modality: PSMA PET/CT | tracer: 18F | view: axial | PET matrix: 200×200
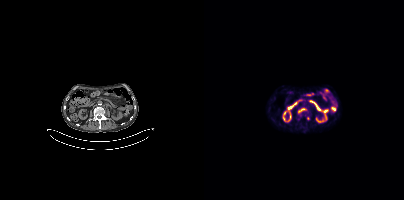
Coordinates are pixels of the whole 404×200 image, on the PET (right) panel. PSMA-avid tumor lesion bounding box (x0, y0)-(x1, y1): (298, 108)-(306, 112). Small PSMA-avid foci (2 to 4 PET voxels across) near (center x, center y): (298, 118); (307, 118).